- Left: CT. Right: PSMA PET, same axial level, 18F-PSMA tracer
- PET matrix 200×200, 4.1 mm in-plane voxel size
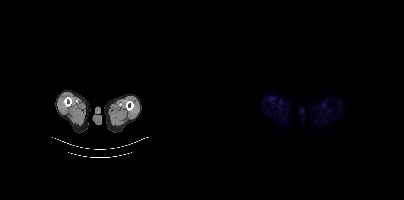
Findings: Negative for PSMA-avid disease on this slice.